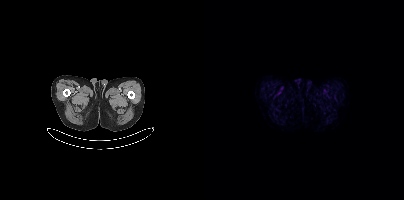
Negative for PSMA-avid disease on this slice.